Paired axial CT (left) and PSMA PET (right), 18F tracer.
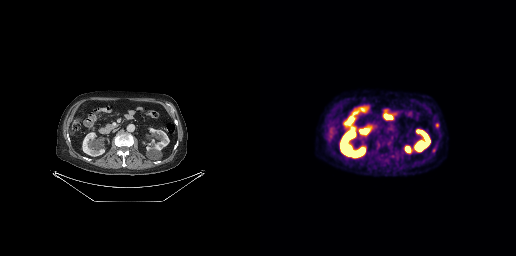
Coordinates are pixels of the whole 516×256 image, on the PET (right) panel. Small PSMA-avid focus (2 to 4 PET voxels across) near (center x, center y): (434, 150).